Left: CT. Right: PSMA PET, same axial level, 18F-PSMA tracer. Acquired on Siemens Biograph mCT Flow 20. Slice position z = -1292 mm. PET matrix 200×200, 4.1 mm in-plane voxel size.
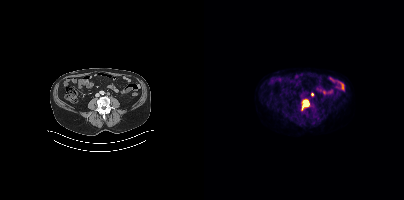
Coordinates are pixels of the whole 404×200 image, on the PET (right) panel. PSMA-avid tumor lesion bounding boxes (partial; 1 more focus not listed):
| # | x0 | y0 | x1 | y1 |
|---|---|---|---|---|
| 1 | 301 | 99 | 309 | 110 |